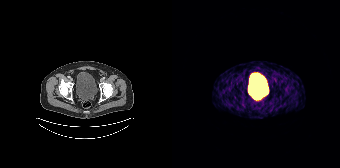
Left: CT. Right: PSMA PET, same axial level, 68Ga tracer. Acquired on Siemens Biograph 64-4R TruePoint. No tumor lesions annotated on this slice.